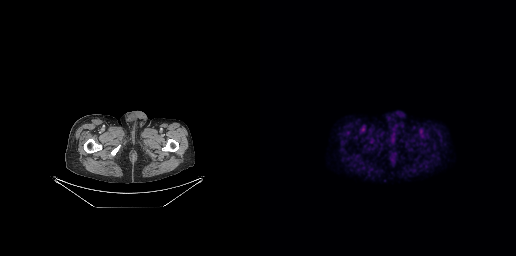
Findings: No tumor lesions annotated on this slice.
Technique: Left: CT. Right: PSMA PET, same axial level, 18F tracer. acquired on GE Discovery 690. slice position z = -750 mm.